Technique: Paired axial CT (left) and PSMA PET (right), 18F tracer. acquired on Siemens Biograph mCT Flow 20. slice 1 of 427. PET matrix 200×200, 4.1 mm in-plane voxel size.
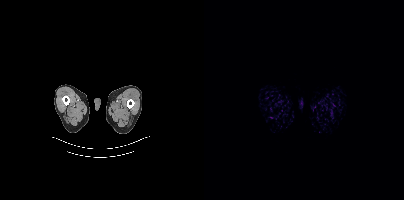
Findings: No PSMA-avid tumor lesions on this slice.